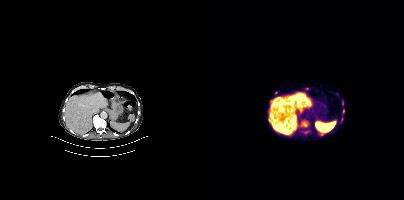
Findings: Coordinates are pixels of the whole 404×200 image, on the PET (right) panel. (showing 3 of 6 foci) PSMA-avid tumor lesion bounding boxes (x1, y1, x2, y2): x1=301 y1=121 x2=307 y2=126 | x1=342 y1=109 x2=344 y2=113 | x1=342 y1=101 x2=343 y2=105.
Technique: Left: CT. Right: PSMA PET, same axial level, 18F tracer. slice position z = -516 mm. PET matrix 200×200, 4.1 mm in-plane voxel size.